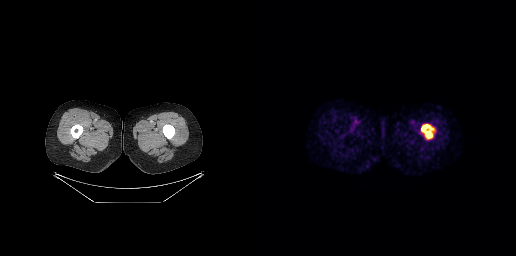
Two-panel axial: CT | PSMA PET, 68Ga-PSMA tracer. Acquired on GE Discovery 690.
Coordinates are pixels of the whole 516×256 image, on the PET (right) panel. PSMA-avid tumor lesion bounding boxes:
| # | x0 | y0 | x1 | y1 |
|---|---|---|---|---|
| 1 | 421 | 124 | 433 | 138 |